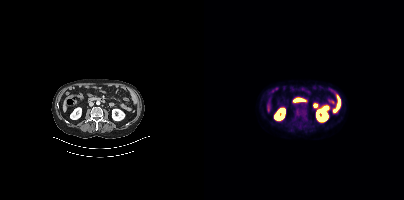
Technique: Paired axial CT (left) and PSMA PET (right), [18F]PSMA-1007 tracer. slice 174 of 409.
Findings: No PSMA-avid tumor lesions on this slice.